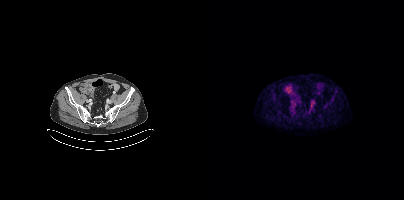
Negative for PSMA-avid disease on this slice.